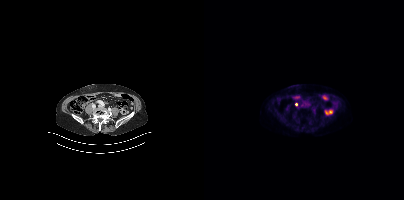
Coordinates are pixels of the whole 404×200 image, on the PET (right) panel. Small PSMA-avid focus (2 to 4 PET voxels across) near (center x, center y): (296, 104). Paired axial CT (left) and PSMA PET (right), 18F-PSMA tracer.